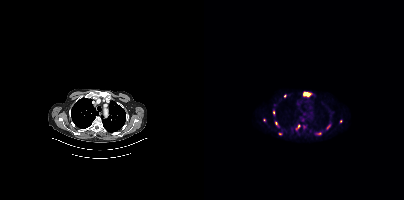
{"modality":"PSMA PET/CT","view":"axial","tracer":"68Ga","image_size":[404,200],"boxes_on":"pet_panel","coord_format":"x0,y0,x1,y1","partial":true,"lesion_bboxes":[[304,92,310,95],[296,125,300,129]],"small_foci_centers":[[304,126],[264,120],[276,123],[273,112],[340,121],[280,133],[284,96],[319,133]]}